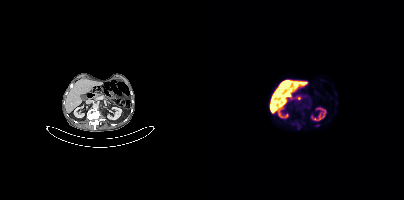
Two-panel axial: CT | PSMA PET, [18F]PSMA-1007 tracer. No PSMA-avid tumor lesions on this slice.